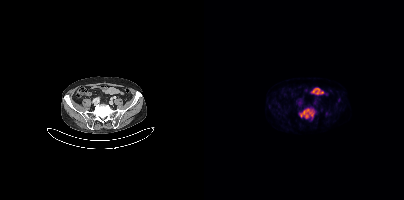
Two-panel axial: CT | PSMA PET, 18F tracer.
Coordinates are pixels of the whole 404×200 image, on the PET (right) panel. PSMA-avid tumor lesion bounding boxes:
| # | x0 | y0 | x1 | y1 |
|---|---|---|---|---|
| 1 | 299 | 108 | 314 | 118 |